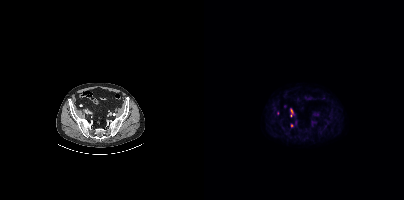
Coordinates are pixels of the whole 404×200 image, on the PET (right) panel. (showing 2 of 4 foci) PSMA-avid tumor lesion bounding box (x1, y1, x2, y2): x1=291 y1=109 x2=292 y2=113. Small PSMA-avid focus (2 to 4 PET voxels across) near (center x, center y): (291, 125). Two-panel axial: CT | PSMA PET, [18F]PSMA-1007 tracer. Acquired on Siemens Biograph mCT Flow 20. Slice 100 of 435.